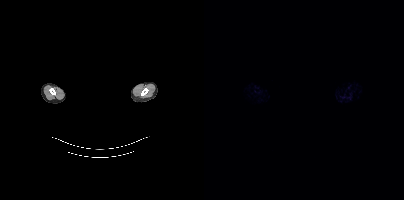
This slice has no annotated PSMA-avid lesion. Two-panel axial: CT | PSMA PET, [18F]PSMA-1007 tracer. Slice position z = -852 mm. A rectangular block over the head has been blanked out for de-identification.